Two-panel axial: CT | PSMA PET, 18F tracer. Acquired on Siemens Biograph mCT Flow 20. PET matrix 200×200, 4.1 mm in-plane voxel size.
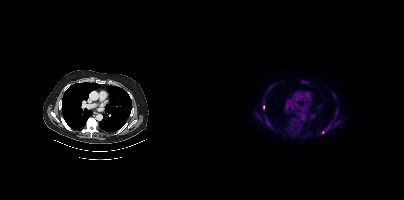
Coordinates are pixels of the whole 404×200 image, on the PET (right) panel. PSMA-avid tumor lesion bounding boxes:
| # | x0 | y0 | x1 | y1 |
|---|---|---|---|---|
| 1 | 264 | 116 | 268 | 123 |
Small PSMA-avid foci (2 to 4 PET voxels across) near (center x, center y): (263, 107); (322, 132).